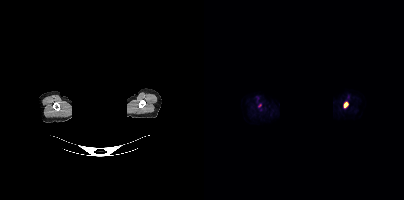
de-identification: facial region redacted | modality: PSMA PET/CT | tracer: 18F | view: axial
Coordinates are pixels of the whole 404×200 image, on the PET (right) panel. PSMA-avid tumor lesion bounding box (x0, y0)-(x1, y1): (344, 102)-(348, 107).